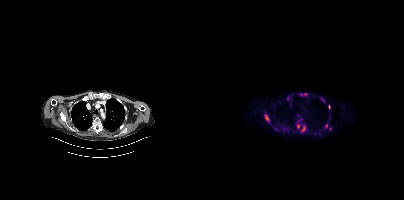
Coordinates are pixels of the whole 404×200 image, on the PET (right) panel. (showing 10 of 11 foci) PSMA-avid tumor lesion bounding boxes (x1, y1, x2, y2): x1=301 y1=124 x2=306 y2=132 / x1=264 y1=114 x2=269 y2=122 / x1=297 y1=119 x2=301 y2=128 / x1=300 y1=93 x2=307 y2=95 / x1=325 y1=123 x2=328 y2=128 / x1=321 y1=97 x2=324 y2=102. Small PSMA-avid foci (2 to 4 PET voxels across) near (center x, center y): (289, 97) / (329, 106) / (330, 128) / (329, 117).